Paired axial CT (left) and PSMA PET (right), 18F tracer.
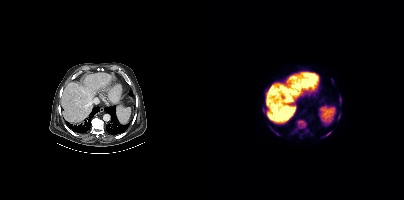
Coordinates are pixels of the whole 404×200 image, on the PET (right) panel. PSMA-avid tumor lesion bounding boxes (partial; 2 more foci not listed):
| # | x0 | y0 | x1 | y1 |
|---|---|---|---|---|
| 1 | 295 | 119 | 306 | 131 |
| 2 | 339 | 96 | 341 | 103 |
| 3 | 326 | 131 | 331 | 136 |
| 4 | 338 | 113 | 340 | 119 |
Small PSMA-avid foci (2 to 4 PET voxels across) near (center x, center y): (306, 130); (277, 134); (273, 130).